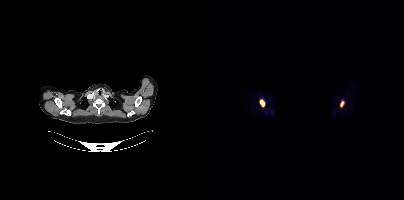
redaction: region redacted | modality: PSMA PET/CT | tracer: 18F-PSMA | view: axial | PET matrix: 200×200
Coordinates are pixels of the whole 404×200 image, on the PET (right) panel. PSMA-avid tumor lesion bounding boxes (x0,y0,x1,y1): [259,99,265,107] [340,101,344,106].